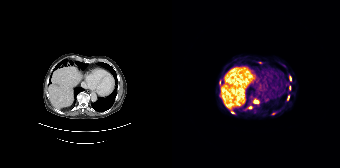
Coordinates are pixels of the whole 340×168 image, on the PET (right) panel. (showing 9 of 11 foci) PSMA-avid tumor lesion bounding boxes (x1, y1, x2, y2): x1=253 y1=99 x2=258 y2=103 | x1=287 y1=95 x2=289 y2=100. Small PSMA-avid foci (2 to 4 PET voxels across) near (center x, center y): (249, 107) | (232, 112) | (260, 62) | (289, 87) | (251, 96) | (290, 79) | (273, 113). Left: CT. Right: PSMA PET, same axial level, [68Ga]Ga-PSMA-11 tracer. PET matrix 168×168, 4.1 mm in-plane voxel size.